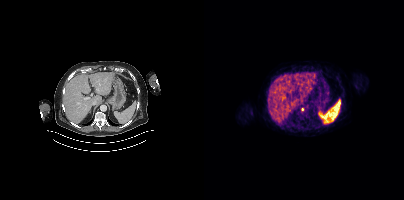
Coordinates are pixels of the whole 404×200 image, on the PET (right) panel. Small PSMA-avid focus (2 to 4 PET voxels across) near (center x, center y): (302, 109).
modality: PSMA PET/CT | tracer: 68Ga-PSMA | view: axial | PET matrix: 200×200